- Left: CT. Right: PSMA PET, same axial level, [18F]PSMA-1007 tracer
- PET matrix 200×200, 4.1 mm in-plane voxel size
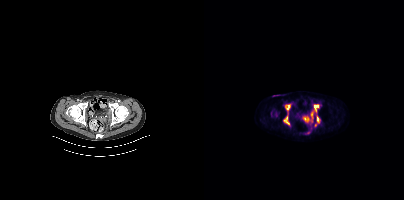
Findings: Coordinates are pixels of the whole 404×200 image, on the PET (right) panel. (showing 5 of 6 foci) PSMA-avid tumor lesion bounding boxes (x0, y0)-(x1, y1): (283, 106)-(289, 124); (314, 104)-(318, 111); (317, 116)-(319, 122). Small PSMA-avid foci (2 to 4 PET voxels across) near (center x, center y): (288, 106); (305, 118).